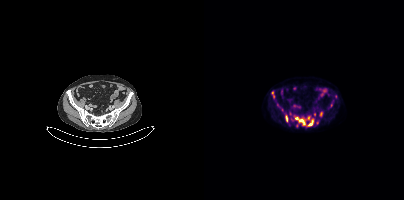
Coordinates are pixels of the whole 404×200 image, on the PET (right) panel. (showing 7 of 11 foci) PSMA-avid tumor lesion bounding boxes (x0, y0)-(x1, y1): (295, 117)-(305, 125); (307, 119)-(313, 126); (285, 115)-(287, 121); (272, 92)-(274, 97). Small PSMA-avid foci (2 to 4 PET voxels across) near (center x, center y): (308, 117); (320, 113); (331, 105).